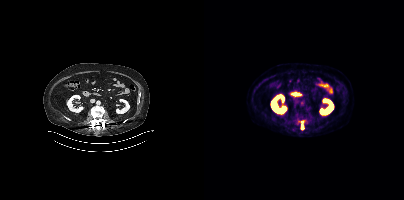
- Paired axial CT (left) and PSMA PET (right), 18F tracer
Findings: Coordinates are pixels of the whole 404×200 image, on the PET (right) panel. PSMA-avid tumor lesion bounding box (x1, y1, x2, y2): x1=301 y1=120 x2=304 y2=128.